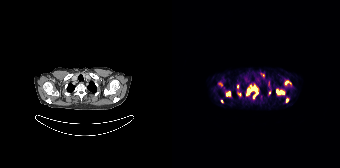
Coordinates are pixels of the whole 340×168 image, on the PET (right) panel. (showing 8 of 12 foci) PSMA-avid tumor lesion bounding boxes (x0, y0)-(x1, y1): (276, 89)-(284, 94); (226, 92)-(230, 95); (252, 88)-(256, 91); (248, 89)-(249, 93). Small PSMA-avid foci (2 to 4 PET voxels across) near (center x, center y): (287, 100); (237, 86); (253, 96); (221, 101).
modality: PSMA PET/CT | tracer: [68Ga]Ga-PSMA-11 | view: axial